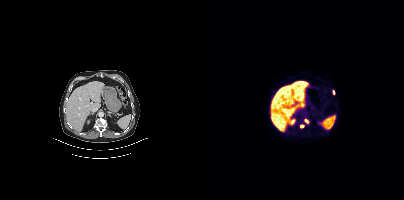
modality: PSMA PET/CT | tracer: 18F | view: axial | PET matrix: 200×200
Coordinates are pixels of the whole 404×200 image, on the PET (right) panel. Small PSMA-avid foci (2 to 4 PET voxels across) near (center x, center y): (306, 120) | (302, 126) | (333, 92).